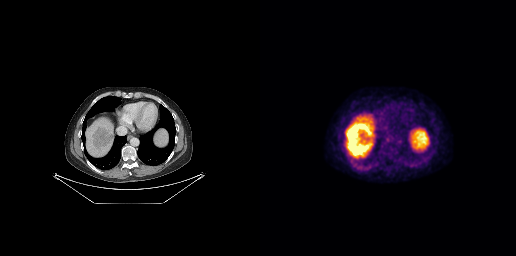
Negative for PSMA-avid disease on this slice.